Left: CT. Right: PSMA PET, same axial level, [18F]PSMA-1007 tracer.
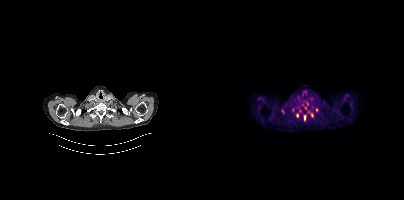
Coordinates are pixels of the whole 404×200 image, on the PET (right) panel. PSMA-avid tumor lesion bounding boxes (partial; 1 more focus not listed):
| # | x0 | y0 | x1 | y1 |
|---|---|---|---|---|
| 1 | 304 | 115 | 305 | 120 |
Small PSMA-avid foci (2 to 4 PET voxels across) near (center x, center y): (297, 115); (311, 115); (316, 109).